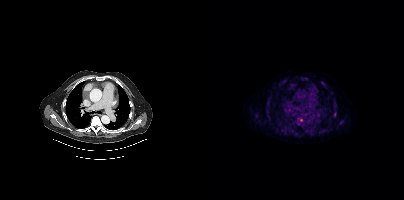
Coordinates are pixels of the whole 404×200 image, on the PET (right) panel. (showing 1 of 3 foci) Small PSMA-avid focus (2 to 4 PET voxels across) near (center x, center y): (301, 120).
modality: PSMA PET/CT | tracer: 18F | view: axial | PET matrix: 200×200